- the head region is masked for de-identification
- Left: CT. Right: PSMA PET, same axial level, 18F tracer
- slice position z = 530 mm
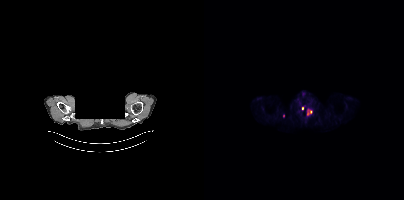
Findings: Coordinates are pixels of the whole 404×200 image, on the PET (right) panel. PSMA-avid tumor lesion bounding box (x0,y0,x1,y1): [307,108,311,114]. Small PSMA-avid foci (2 to 4 PET voxels across) near (center x, center y): (302, 108); (283, 115).